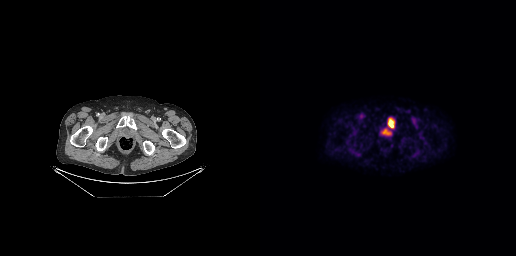
Technique: Two-panel axial: CT | PSMA PET, 18F tracer. acquired on GE Discovery 690. PET matrix 256×256, 2.7 mm in-plane voxel size.
Findings: Coordinates are pixels of the whole 516×256 image, on the PET (right) panel. PSMA-avid tumor lesion bounding box (x0, y0)-(x1, y1): (388, 119)-(393, 127).